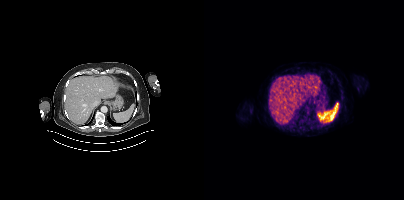
This slice has no annotated PSMA-avid lesion. Left: CT. Right: PSMA PET, same axial level, [68Ga]Ga-PSMA-11 tracer. Slice position z = -1128 mm.